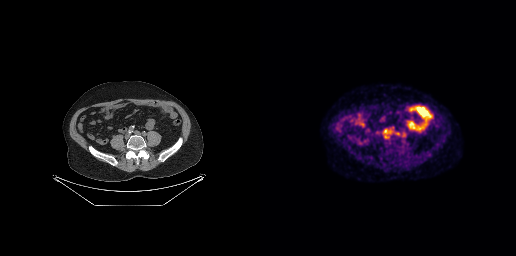
Negative for PSMA-avid disease on this slice.